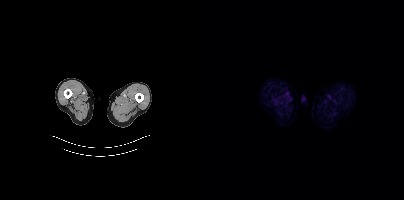
No PSMA-avid tumor lesions on this slice.